Two-panel axial: CT | PSMA PET, 18F-PSMA tracer. PET matrix 256×256, 2.7 mm in-plane voxel size.
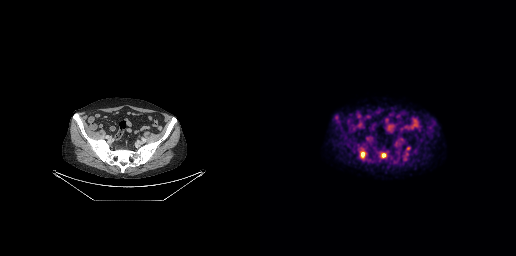
Coordinates are pixels of the whole 516×256 image, on the PET (right) panel. PSMA-avid tumor lesion bounding boxes (x0,y0,x1,y1): [360,151,365,157], [380,153,386,158].